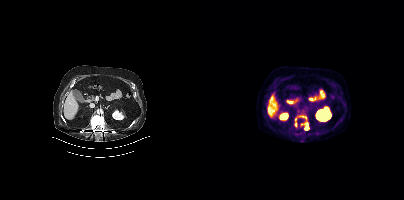
Coordinates are pixels of the whole 404×200 image, on the PET (right) panel. (showing 4 of 5 foci) PSMA-avid tumor lesion bounding boxes (x0, y0)-(x1, y1): (298, 114)-(306, 118) | (305, 123)-(308, 129). Small PSMA-avid foci (2 to 4 PET voxels across) near (center x, center y): (295, 124) | (295, 119).
modality: PSMA PET/CT | tracer: 18F-PSMA | view: axial